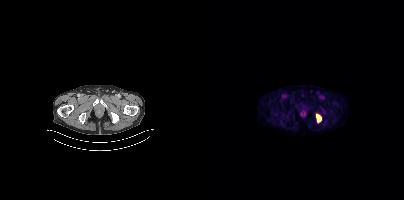
modality: PSMA PET/CT | tracer: 18F | view: axial
Coordinates are pixels of the whole 404×200 image, on the PET (right) panel. PSMA-avid tumor lesion bounding box (x0, y0)-(x1, y1): (316, 114)-(321, 122).